- Two-panel axial: CT | PSMA PET, [18F]PSMA-1007 tracer
- acquired on Siemens Biograph mCT Flow 20
- slice position z = -682 mm
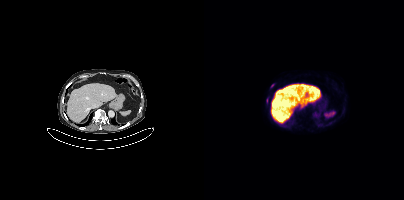
Findings: Coordinates are pixels of the whole 404×200 image, on the PET (right) panel. PSMA-avid tumor lesion bounding box (x0, y0)-(x1, y1): (266, 98)-(268, 103). Small PSMA-avid focus (2 to 4 PET voxels across) near (center x, center y): (272, 85).